modality: PSMA PET/CT | tracer: 18F-PSMA | view: axial
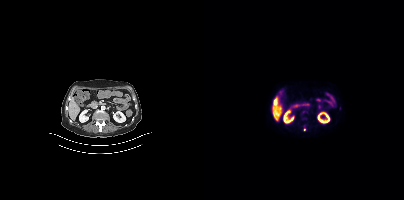
Coordinates are pixels of the whole 404×200 image, on the PET (right) panel. PSMA-avid tumor lesion bounding box (x0, y0)-(x1, y1): (274, 100)-(276, 104). Small PSMA-avid focus (2 to 4 PET voxels across) near (center x, center y): (304, 129).